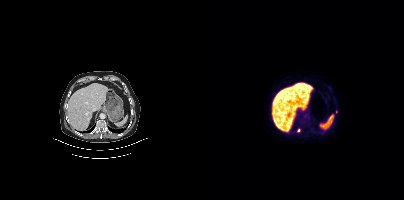
Paired axial CT (left) and PSMA PET (right), 18F tracer. Coordinates are pixels of the whole 404×200 image, on the PET (right) panel. (showing 1 of 2 foci) Small PSMA-avid focus (2 to 4 PET voxels across) near (center x, center y): (298, 130).